Left: CT. Right: PSMA PET, same axial level, 18F tracer. Acquired on Siemens Biograph mCT Flow 20. Slice position z = -1226 mm.
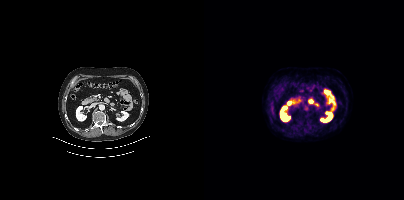
This slice has no annotated PSMA-avid lesion.